- Paired axial CT (left) and PSMA PET (right), [18F]PSMA-1007 tracer
- PET matrix 200×200, 4.1 mm in-plane voxel size
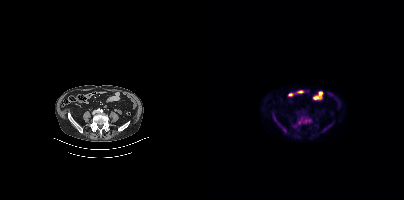
Findings: Coordinates are pixels of the whole 404×200 image, on the PET (right) panel. PSMA-avid tumor lesion bounding boxes (x0, y0)-(x1, y1): (300, 115)-(308, 124) / (274, 119)-(286, 132).